Two-panel axial: CT | PSMA PET, 68Ga-PSMA tracer. The face region was removed for patient privacy by blanking a rectangle over the head.
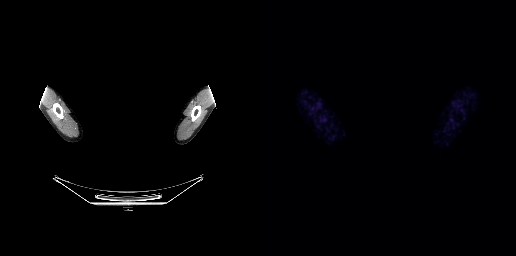
No PSMA-avid tumor lesions on this slice.